Two-panel axial: CT | PSMA PET, [18F]PSMA-1007 tracer. Acquired on Siemens Biograph mCT Flow 20.
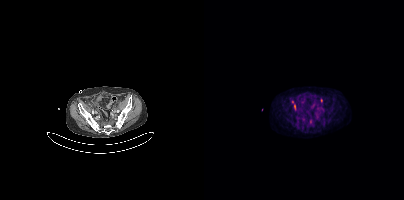
Coordinates are pixels of the whole 404×200 image, on the PET (right) panel. PSMA-avid tumor lesion bounding box (x0, y0)-(x1, y1): (292, 101)-(296, 110). Small PSMA-avid foci (2 to 4 PET voxels across) near (center x, center y): (310, 122); (321, 100).